modality: PSMA PET/CT | tracer: 18F-PSMA | view: axial
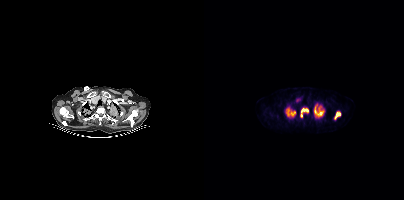
Coordinates are pixels of the whole 404×200 image, on the PET (right) panel. PSMA-avid tumor lesion bounding boxes (x0,y0,x1,y1): [314,105,324,116], [300,108,308,117], [287,109,295,115], [335,112,340,119].